Paired axial CT (left) and PSMA PET (right), 18F-PSMA tracer.
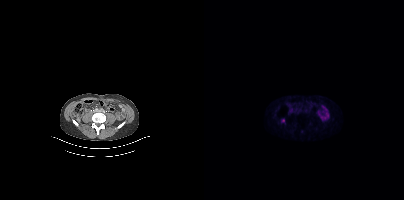
Coordinates are pixels of the whole 404×200 image, on the PET (right) panel. Small PSMA-avid focus (2 to 4 PET voxels across) near (center x, center y): (282, 120).